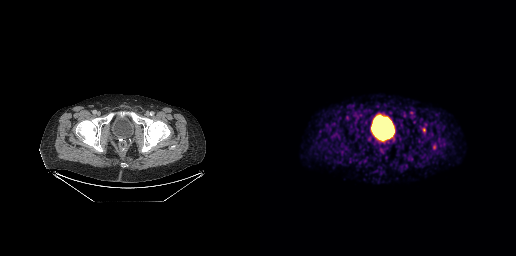
Two-panel axial: CT | PSMA PET, [68Ga]Ga-PSMA-11 tracer. Slice 71 of 299. PET matrix 256×256, 2.7 mm in-plane voxel size. Only PSMA-avid lesion pieces thinner than 2 PET voxels on this slice (not listed).